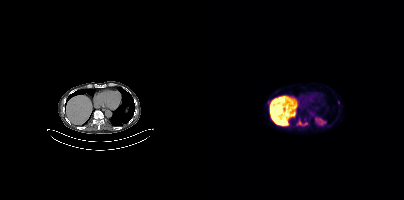
Technique: Left: CT. Right: PSMA PET, same axial level, 18F-PSMA tracer.
Findings: Coordinates are pixels of the whole 404×200 image, on the PET (right) panel. PSMA-avid tumor lesion bounding box (x1, y1, x2, y2): x1=297 y1=120 x2=307 y2=125.